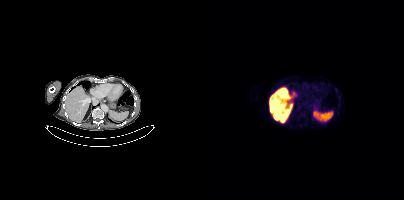
- Left: CT. Right: PSMA PET, same axial level, 18F tracer
- slice position z = -1134 mm
Findings: No tumor lesions annotated on this slice.